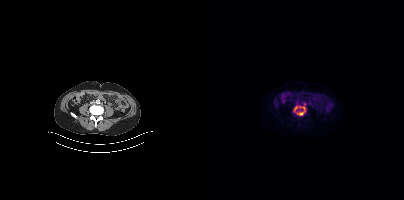
Left: CT. Right: PSMA PET, same axial level, 18F tracer. Slice 150 of 415. PET matrix 200×200, 4.1 mm in-plane voxel size. Coordinates are pixels of the whole 404×200 image, on the PET (right) panel. (showing 1 of 2 foci) PSMA-avid tumor lesion bounding box (x1, y1, x2, y2): x1=293 y1=106 x2=305 y2=115.